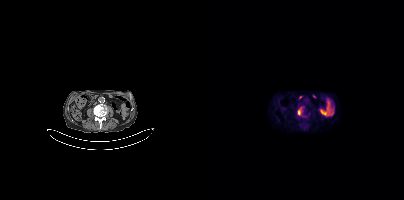
Technique: Paired axial CT (left) and PSMA PET (right), [18F]PSMA-1007 tracer. PET matrix 200×200, 4.1 mm in-plane voxel size.
Findings: Coordinates are pixels of the whole 404×200 image, on the PET (right) panel. PSMA-avid tumor lesion bounding box (x0,y0,x1,y1): [297,107,301,115].